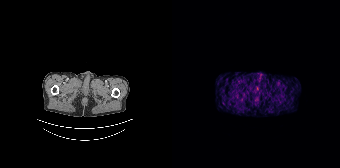
Technique: Two-panel axial: CT | PSMA PET, [68Ga]Ga-PSMA-11 tracer.
Findings: This slice has no annotated PSMA-avid lesion.